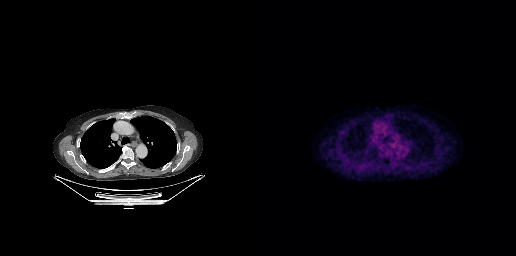
Findings: No PSMA-avid tumor lesions on this slice.
- Left: CT. Right: PSMA PET, same axial level, 18F-PSMA tracer
- acquired on GE Discovery 690
- slice position z = -382 mm
- PET matrix 256×256, 2.7 mm in-plane voxel size